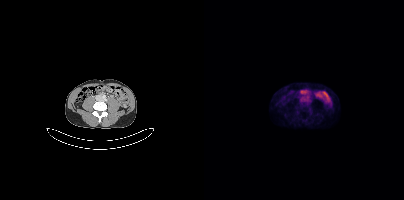
Technique: Two-panel axial: CT | PSMA PET, 18F-PSMA tracer. acquired on Siemens Biograph mCT Flow 20. slice 144 of 417.
Findings: This slice has no annotated PSMA-avid lesion.